Two-panel axial: CT | PSMA PET, [18F]PSMA-1007 tracer. PET matrix 200×200, 4.1 mm in-plane voxel size.
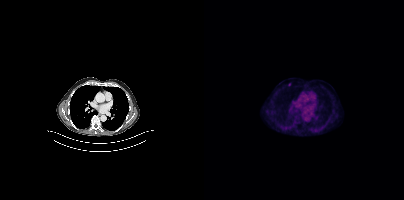
Coordinates are pixels of the whole 404×200 image, on the PET (right) panel. Small PSMA-avid focus (2 to 4 PET voxels across) near (center x, center y): (289, 84).